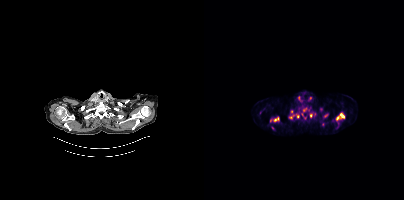
Coordinates are pixels of the whole 404×200 image, on the PET (right) panel. PSMA-avid tumor lesion bounding boxes (partial; 2 more foci not listed):
| # | x0 | y0 | x1 | y1 |
|---|---|---|---|---|
| 1 | 289 | 110 | 299 | 119 |
| 2 | 336 | 113 | 344 | 120 |
| 3 | 270 | 116 | 279 | 122 |
Small PSMA-avid foci (2 to 4 PET voxels across) near (center x, center y): (310, 115); (272, 127); (325, 115).
Paired axial CT (left) and PSMA PET (right), [18F]PSMA-1007 tracer. PET matrix 200×200, 4.1 mm in-plane voxel size.